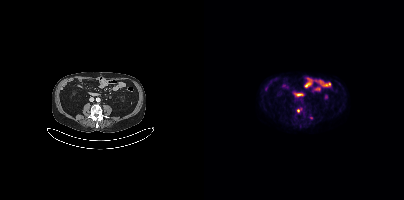
Findings: Coordinates are pixels of the whole 404×200 image, on the PET (right) panel. Small PSMA-avid foci (2 to 4 PET voxels across) near (center x, center y): (310, 117); (298, 110).
Technique: Paired axial CT (left) and PSMA PET (right), [18F]PSMA-1007 tracer.